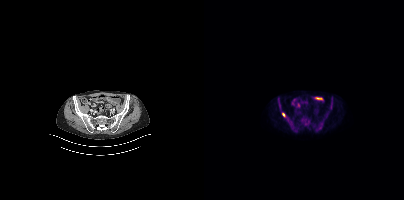
Coordinates are pixels of the whole 404×200 image, on the PET (right) panel. Small PSMA-avid focus (2 to 4 PET voxels across) near (center x, center y): (283, 114). Paired axial CT (left) and PSMA PET (right), [18F]PSMA-1007 tracer. PET matrix 200×200, 4.1 mm in-plane voxel size.